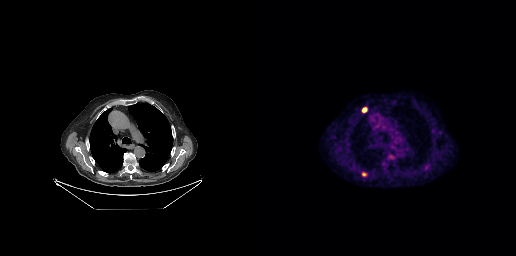
Coordinates are pixels of the whole 516×256 image, on the PET (right) panel. PSMA-avid tumor lesion bounding boxes (x1, y1, x2, y2): x1=362 y1=107 x2=367 y2=112 / x1=362 y1=172 x2=366 y2=176.